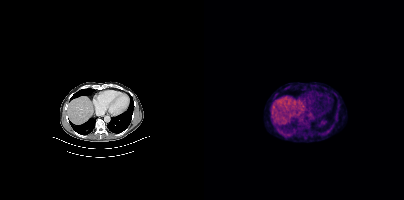
Coordinates are pixels of the whole 404×200 image, on the PET (right) panel. PSMA-avid tumor lesion bounding boxes (x0,y0,x1,y1): [298,115,304,121], [322,131,326,135]. Small PSMA-avid focus (2 to 4 PET voxels across) near (center x, center y): (287, 135). Two-panel axial: CT | PSMA PET, 18F-PSMA tracer.